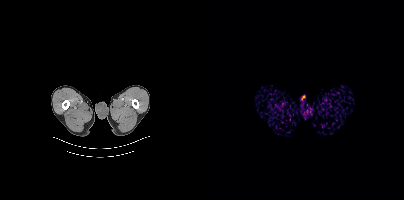
{"image_size":[404,200],"boxes_on":"pet_panel","coord_format":"x0,y0,x1,y1","psma_avid_lesions":false,"modality":"PSMA PET/CT","view":"axial","tracer":"[18F]PSMA-1007"}